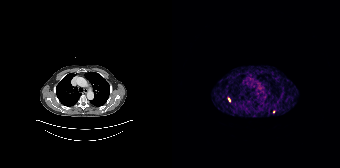
Coordinates are pixels of the whole 340×168 image, on the PET (right) panel. Small PSMA-avid foci (2 to 4 PET voxels across) near (center x, center y): (229, 99); (273, 111).